Paired axial CT (left) and PSMA PET (right), 18F-PSMA tracer.
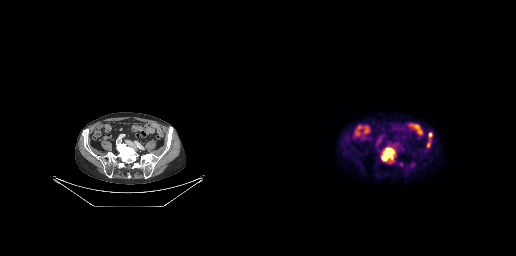
Coordinates are pixels of the whole 516×256 image, on the PET (right) panel. PSMA-avid tumor lesion bounding boxes:
| # | x0 | y0 | x1 | y1 |
|---|---|---|---|---|
| 1 | 382 | 148 | 394 | 160 |
| 2 | 427 | 132 | 432 | 147 |